- Left: CT. Right: PSMA PET, same axial level, 68Ga tracer
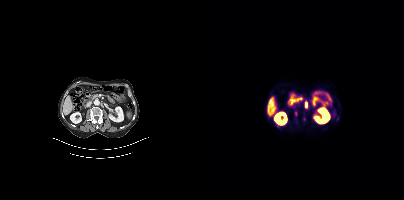
Findings: Coordinates are pixels of the whole 404×200 image, on the PET (right) panel. (showing 3 of 4 foci) Small PSMA-avid foci (2 to 4 PET voxels across) near (center x, center y): (305, 105) / (337, 118) / (297, 100).